Paired axial CT (left) and PSMA PET (right), 68Ga-PSMA tracer. Acquired on GE Discovery 690. Slice position z = -249 mm. PET matrix 256×256, 2.7 mm in-plane voxel size. De-identified by setting a box covering the face to black before release.
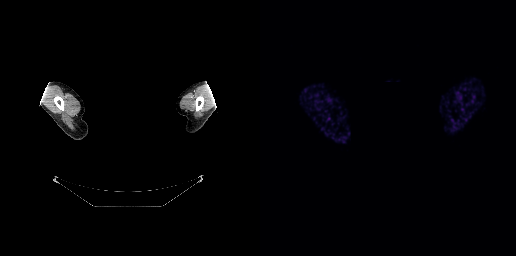
Negative for PSMA-avid disease on this slice.